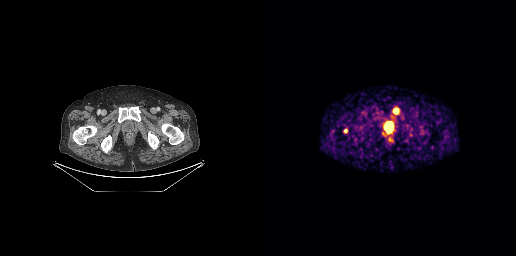
Coordinates are pixels of the whole 516×256 image, on the PET (right) panel. PSMA-avid tumor lesion bounding box (x0, y0)-(x1, y1): (394, 109)-(397, 113). Small PSMA-avid focus (2 to 4 PET voxels across) near (center x, center y): (345, 130).